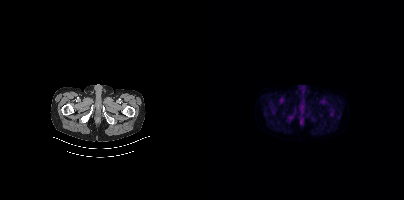
Findings: This slice has no annotated PSMA-avid lesion.
Technique: Left: CT. Right: PSMA PET, same axial level, [18F]PSMA-1007 tracer. slice position z = -135 mm.